modality: PSMA PET/CT | tracer: 18F-PSMA | view: axial | PET matrix: 200×200
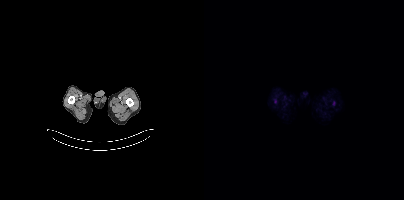
No tumor lesions annotated on this slice.